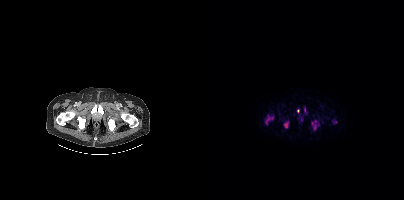
Paired axial CT (left) and PSMA PET (right), 18F-PSMA tracer. PET matrix 200×200, 4.1 mm in-plane voxel size. Coordinates are pixels of the whole 404×200 image, on the PET (right) panel. (showing 7 of 9 foci) PSMA-avid tumor lesion bounding boxes (x1, y1, x2, y2): x1=265 y1=115 x2=273 y2=122 / x1=284 y1=121 x2=288 y2=127 / x1=332 y1=120 x2=336 y2=123 / x1=314 y1=124 x2=315 y2=129. Small PSMA-avid foci (2 to 4 PET voxels across) near (center x, center y): (298, 110) / (304, 110) / (315, 120).